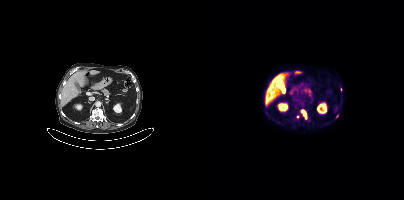
{"modality":"PSMA PET/CT","view":"axial","tracer":"18F","image_size":[404,200],"boxes_on":"pet_panel","coord_format":"x0,y0,x1,y1","partial":true,"lesion_bboxes":[[301,109,307,119]],"small_foci_centers":[[337,116],[297,116]]}